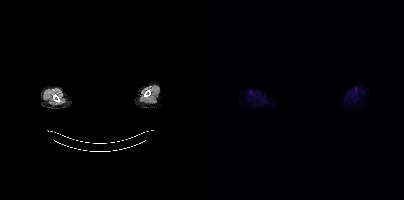
Two-panel axial: CT | PSMA PET, [18F]PSMA-1007 tracer. Acquired on Siemens Biograph mCT Flow 20. PET matrix 200×200, 4.1 mm in-plane voxel size. A rectangular block over the head has been blanked out for de-identification. Negative for PSMA-avid disease on this slice.